Technique: Left: CT. Right: PSMA PET, same axial level, [18F]PSMA-1007 tracer.
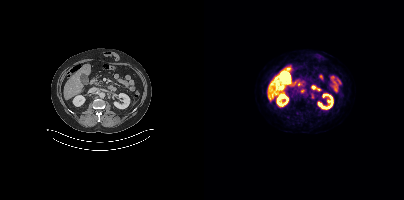
Findings: Coordinates are pixels of the whole 404×200 image, on the PET (right) panel. Small PSMA-avid focus (2 to 4 PET voxels across) near (center x, center y): (312, 95).